Left: CT. Right: PSMA PET, same axial level, 18F tracer.
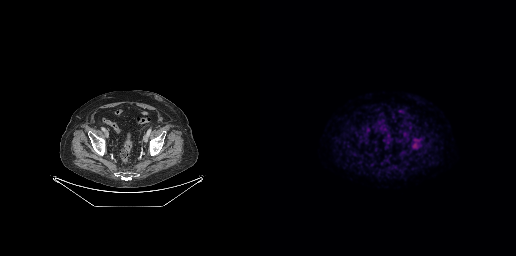
Negative for PSMA-avid disease on this slice.